Two-panel axial: CT | PSMA PET, 68Ga tracer. Slice position z = -420 mm.
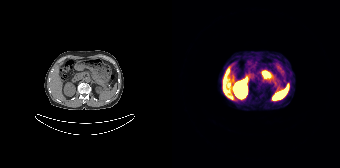
Negative for PSMA-avid disease on this slice.